- Two-panel axial: CT | PSMA PET, 68Ga tracer
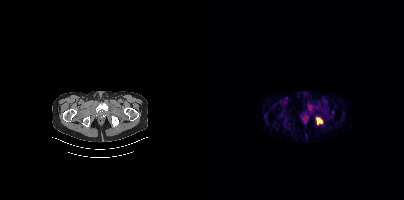
Findings: Coordinates are pixels of the whole 404×200 image, on the PET (right) panel. (showing 1 of 2 foci) PSMA-avid tumor lesion bounding box (x1, y1, x2, y2): x1=316 y1=117 x2=322 y2=124.